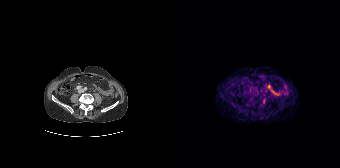
- Two-panel axial: CT | PSMA PET, 68Ga-PSMA tracer
- acquired on Siemens Biograph 64-4R TruePoint
Findings: This slice has no annotated PSMA-avid lesion.